Paired axial CT (left) and PSMA PET (right), 68Ga-PSMA tracer.
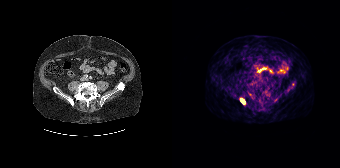
Coordinates are pixels of the whole 340×168 image, on the PET (right) panel. PSMA-avid tumor lesion bounding box (x0,y0,x1,y1): [240,98,245,104].